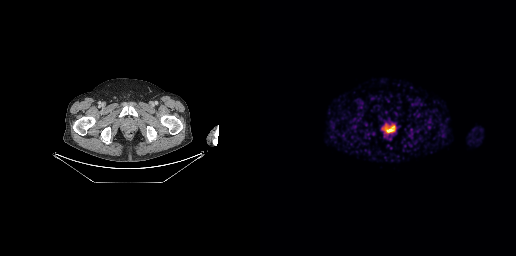
Coordinates are pixels of the whole 516×256 image, on the PET (right) panel. PSMA-avid tumor lesion bounding box (x1, y1, x2, y2): x1=386 y1=126 x2=394 y2=132. Left: CT. Right: PSMA PET, same axial level, 68Ga-PSMA tracer. PET matrix 256×256, 2.7 mm in-plane voxel size.